modality: PSMA PET/CT | tracer: 18F | view: axial
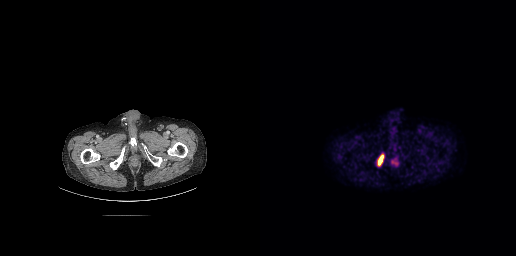
Coordinates are pixels of the whole 516×256 image, on the PET (right) panel. PSMA-avid tumor lesion bounding boxes (x1, y1, x2, y2): x1=390 y1=156 x2=399 y2=166 | x1=377 y1=154 x2=384 y2=166.